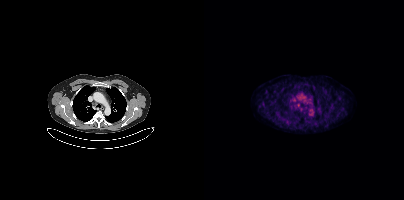
No tumor lesions annotated on this slice.
modality: PSMA PET/CT | tracer: [18F]PSMA-1007 | view: axial | PET matrix: 200×200